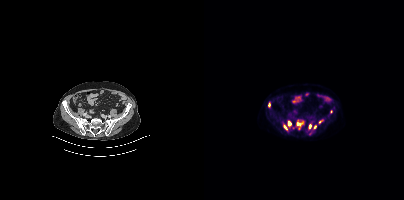
Technique: Left: CT. Right: PSMA PET, same axial level, 18F tracer. slice position z = -818 mm.
Findings: Coordinates are pixels of the whole 404×200 image, on the PET (right) panel. PSMA-avid tumor lesion bounding boxes (x1, y1, x2, y2): x1=297 y1=121 x2=303 y2=125 / x1=288 y1=121 x2=291 y2=125 / x1=318 y1=119 x2=322 y2=123 / x1=309 y1=124 x2=311 y2=128 / x1=284 y1=125 x2=287 y2=129. Small PSMA-avid foci (2 to 4 PET voxels across) near (center x, center y): (269, 104) / (315, 126) / (331, 111).